modality: PSMA PET/CT | tracer: 18F-PSMA | view: axial | PET matrix: 200×200
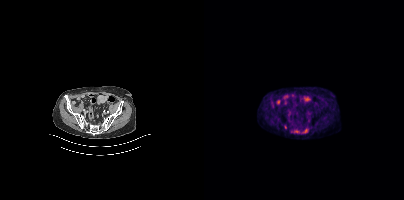
Coordinates are pixels of the whole 404×200 image, on the PET (right) panel. Small PSMA-avid focus (2 to 4 PET voxels across) near (center x, center y): (285, 127).